Paired axial CT (left) and PSMA PET (right), 18F tracer. Acquired on Siemens Biograph 64-4R TruePoint. Slice position z = -1541 mm.
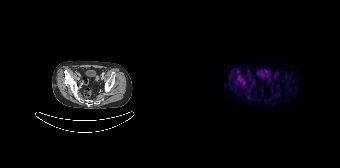
Only PSMA-avid lesion pieces thinner than 2 PET voxels on this slice (not listed).